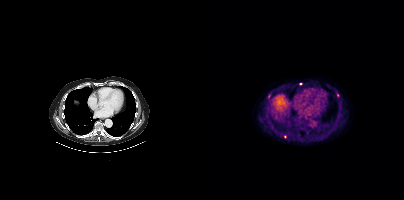
Left: CT. Right: PSMA PET, same axial level, 18F tracer. Slice 259 of 403.
Coordinates are pixels of the whole 404×200 image, on the PET (right) panel. PSMA-avid tumor lesion bounding boxes:
| # | x0 | y0 | x1 | y1 |
|---|---|---|---|---|
| 1 | 268 | 94 | 270 | 98 |
Small PSMA-avid foci (2 to 4 PET voxels across) near (center x, center y): (300, 83); (337, 95); (284, 136).